modality: PSMA PET/CT | tracer: [18F]PSMA-1007 | view: axial | PET matrix: 200×200
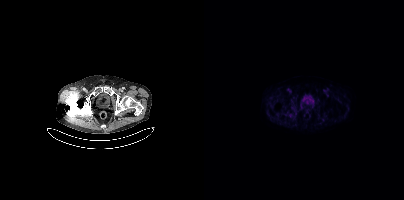
Negative for PSMA-avid disease on this slice.